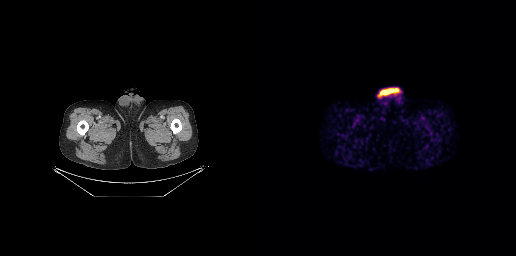
- Two-panel axial: CT | PSMA PET, [68Ga]Ga-PSMA-11 tracer
- acquired on GE Discovery 690
- slice position z = -981 mm
- PET matrix 256×256, 2.7 mm in-plane voxel size
Findings: This slice has no annotated PSMA-avid lesion.